- Two-panel axial: CT | PSMA PET, [18F]PSMA-1007 tracer
- acquired on GE Discovery 690
- slice 180 of 263
- PET matrix 256×256, 2.7 mm in-plane voxel size
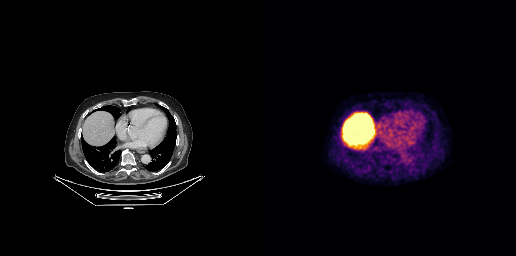
Findings: This slice has no annotated PSMA-avid lesion.